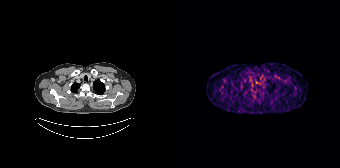
Negative for PSMA-avid disease on this slice.